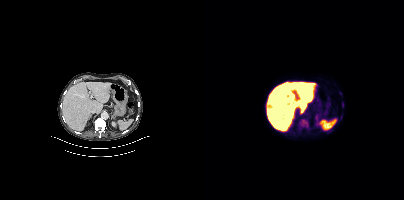
Coordinates are pixels of the whole 404×200 image, on the PET (right) panel. PSMA-avid tumor lesion bounding boxes (x1, y1, x2, y2): x1=299 y1=119 x2=308 y2=127 / x1=342 y1=102 x2=343 y2=106. Small PSMA-avid focus (2 to 4 PET voxels across) near (center x, center y): (340, 93).